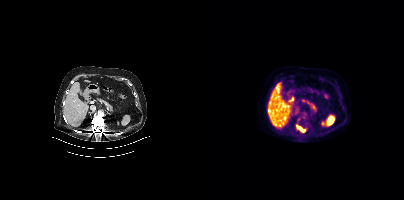
Coordinates are pixels of the whole 404×200 image, on the PET (right) panel. PSMA-avid tumor lesion bounding box (x0,y0,x1,y1): [296,124,305,131].